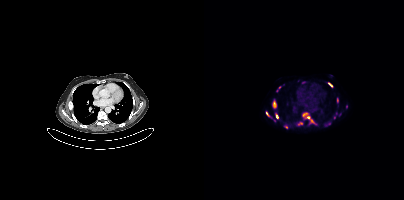
Coordinates are pixels of the whole 404×200 image, on the PET (right) panel. (showing 10 of 15 foci) PSMA-avid tumor lesion bounding boxes (x0,y0,x1,y1): [303,113,309,118], [273,102,275,106], [310,119,314,123], [276,114,278,118], [328,83,332,86]. Small PSMA-avid foci (2 to 4 PET voxels across) near (center x, center y): (337, 100), (286, 127), (267, 113), (346, 106), (279, 87).